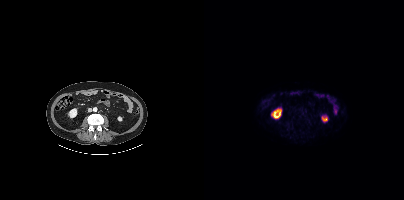
This slice has no annotated PSMA-avid lesion.